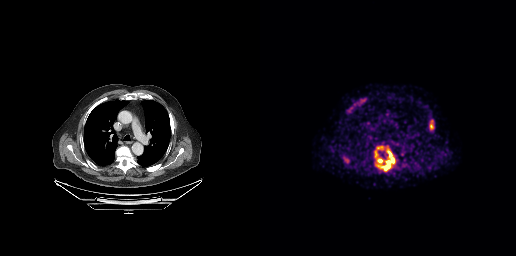
Technique: Paired axial CT (left) and PSMA PET (right), [68Ga]Ga-PSMA-11 tracer.
Findings: Coordinates are pixels of the whole 516×256 image, on the PET (right) panel. PSMA-avid tumor lesion bounding boxes (x1, y1, x2, y2): x1=375 y1=146 x2=395 y2=171 / x1=429 y1=120 x2=433 y2=129.